modality: PSMA PET/CT | tracer: [18F]PSMA-1007 | view: axial
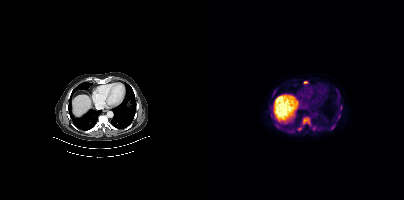
Coordinates are pixels of the whole 404×200 image, on the PET (right) panel. (showing 9 of 10 foci) PSMA-avid tumor lesion bounding boxes (x0, y0)-(x1, y1): (303, 117)-(310, 124) | (311, 126)-(316, 130) | (272, 89)-(276, 95) | (331, 124)-(335, 129) | (338, 114)-(340, 118) | (297, 127)-(301, 130). Small PSMA-avid foci (2 to 4 PET voxels across) near (center x, center y): (305, 82) | (279, 128) | (340, 109).